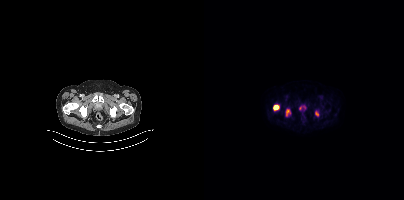
Coordinates are pixels of the whole 404×200 image, on the PET (right) panel. PSMA-avid tumor lesion bounding boxes (x0, y0)-(x1, y1): (273, 105)-(279, 110) / (286, 110)-(290, 115) / (315, 111)-(318, 116).